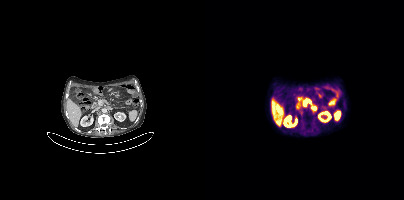
Two-panel axial: CT | PSMA PET, [18F]PSMA-1007 tracer. PET matrix 200×200, 4.1 mm in-plane voxel size.
Coordinates are pixels of the whole 404×200 image, on the PET (right) panel. PSMA-avid tumor lesion bounding boxes:
| # | x0 | y0 | x1 | y1 |
|---|---|---|---|---|
| 1 | 303 | 98 | 311 | 106 |
| 2 | 297 | 96 | 302 | 100 |
Small PSMA-avid foci (2 to 4 PET voxels across) near (center x, center y): (320, 95); (301, 113).